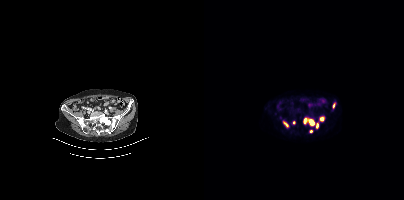
{"image_size":[404,200],"boxes_on":"pet_panel","coord_format":"x0,y0,x1,y1","lesion_bboxes":[[303,118,314,124],[283,122,288,126],[317,123,318,127]],"small_foci_centers":[[321,118],[310,131],[333,105],[294,122]],"modality":"PSMA PET/CT","view":"axial","tracer":"68Ga-PSMA"}